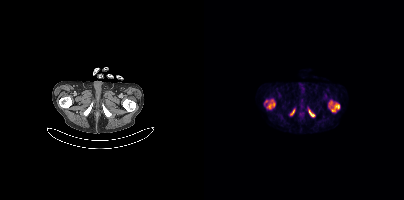
{"image_size":[404,200],"boxes_on":"pet_panel","coord_format":"x0,y0,x1,y1","lesion_bboxes":[[329,101,339,112],[267,100,275,108],[309,109,314,116],[290,109,294,115]],"small_foci_centers":[[266,101]],"modality":"PSMA PET/CT","view":"axial","tracer":"18F"}